Two-panel axial: CT | PSMA PET, [18F]PSMA-1007 tracer. Acquired on Siemens Biograph mCT Flow 20. PET matrix 200×200, 4.1 mm in-plane voxel size.
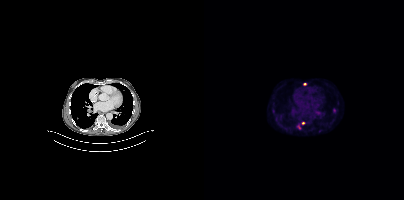
Coordinates are pixels of the whole 404×200 image, on the PET (right) panel. PSMA-avid tumor lesion bounding boxes:
| # | x0 | y0 | x1 | y1 |
|---|---|---|---|---|
| 1 | 315 | 111 | 320 | 114 |
| 2 | 333 | 108 | 335 | 112 |
Small PSMA-avid foci (2 to 4 PET voxels across) near (center x, center y): (303, 123); (299, 126); (320, 131); (305, 83).